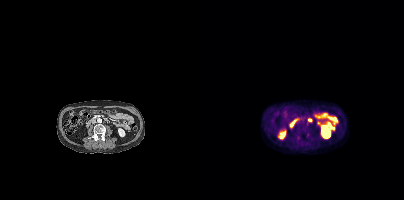
No PSMA-avid tumor lesions on this slice.
modality: PSMA PET/CT | tracer: [18F]PSMA-1007 | view: axial